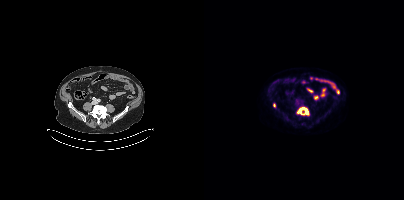
- Paired axial CT (left) and PSMA PET (right), 18F tracer
- acquired on Siemens Biograph mCT Flow 20
- slice 132 of 389
Findings: Coordinates are pixels of the whole 404×200 image, on the PET (right) panel. PSMA-avid tumor lesion bounding box (x1, y1, x2, y2): x1=296 y1=106 x2=309 y2=115. Small PSMA-avid focus (2 to 4 PET voxels across) near (center x, center y): (274, 105).